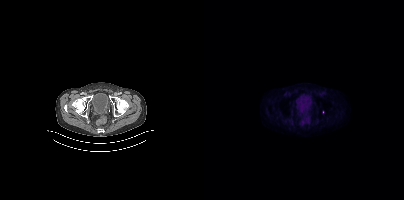
Only PSMA-avid lesion pieces thinner than 2 PET voxels on this slice (not listed).
modality: PSMA PET/CT | tracer: [18F]PSMA-1007 | view: axial | PET matrix: 200×200